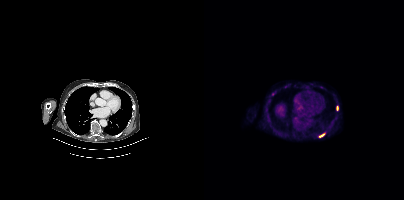
Coordinates are pixels of the whole 404×200 image, on the PET (right) panel. PSMA-avid tumor lesion bounding boxes (x0, y0)-(x1, y1): (319, 133)-(324, 137) | (336, 106)-(338, 110) | (272, 91)-(275, 95). Left: CT. Right: PSMA PET, same axial level, [18F]PSMA-1007 tracer.